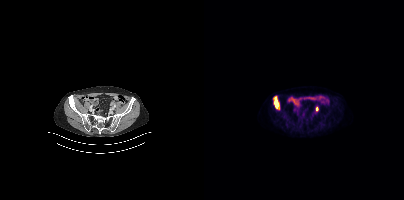
Technique: Left: CT. Right: PSMA PET, same axial level, [18F]PSMA-1007 tracer. slice 107 of 423. PET matrix 200×200, 4.1 mm in-plane voxel size.
Findings: Coordinates are pixels of the whole 404×200 image, on the PET (right) panel. PSMA-avid tumor lesion bounding box (x1, y1, x2, y2): x1=273 y1=96 x2=279 y2=109. Small PSMA-avid focus (2 to 4 PET voxels across) near (center x, center y): (316, 108).